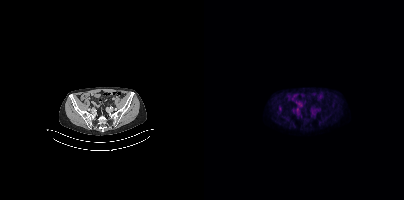
Findings: Coordinates are pixels of the whole 404×200 image, on the PET (right) panel. PSMA-avid tumor lesion bounding box (x1, y1, x2, y2): x1=279 y1=106 x2=281 y2=110.
Technique: Paired axial CT (left) and PSMA PET (right), 18F-PSMA tracer. slice position z = -867 mm.